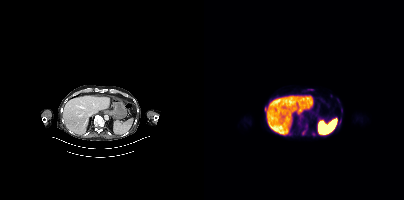
Coordinates are pixels of the whole 404×200 image, on the PET (right) panel. (showing 8 of 10 foci) PSMA-avid tumor lesion bounding boxes (x1, y1, x2, y2): x1=302 y1=123 x2=307 y2=134 / x1=306 y1=89 x2=314 y2=91 / x1=265 y1=107 x2=267 y2=112 / x1=339 y1=118 x2=341 y2=123. Small PSMA-avid foci (2 to 4 PET voxels across) near (center x, center y): (299, 123) / (313, 134) / (341, 111) / (337, 99).